modality: PSMA PET/CT | tracer: 18F-PSMA | view: axial
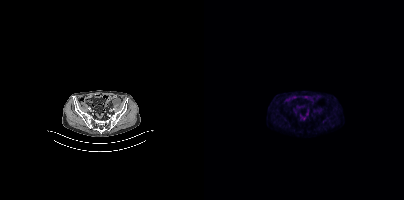
Negative for PSMA-avid disease on this slice.